Left: CT. Right: PSMA PET, same axial level, [18F]PSMA-1007 tracer. Acquired on Siemens Biograph mCT Flow 20. Slice position z = -386 mm.
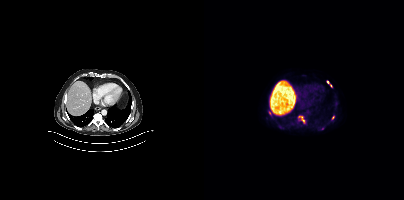
Coordinates are pixels of the whole 404×200 image, on the PET (right) panel. PSMA-avid tumor lesion bounding boxes (partial; 1 more focus not listed):
| # | x0 | y0 | x1 | y1 |
|---|---|---|---|---|
| 1 | 298 | 116 | 304 | 123 |
| 2 | 327 | 81 | 331 | 86 |
| 3 | 269 | 111 | 271 | 115 |
Small PSMA-avid focus (2 to 4 PET voxels across) near (center x, center y): (333, 117).